Paired axial CT (left) and PSMA PET (right), [68Ga]Ga-PSMA-11 tracer. Slice position z = 767 mm.
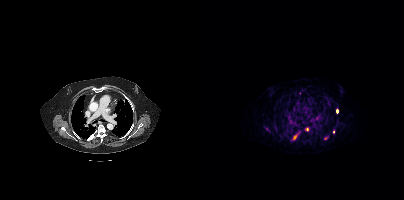
Coordinates are pixels of the whole 404×200 image, on the PET (right) panel. PSMA-avid tumor lesion bounding boxes (partial; 1 more focus not listed):
| # | x0 | y0 | x1 | y1 |
|---|---|---|---|---|
| 1 | 292 | 131 | 300 | 140 |
| 2 | 304 | 127 | 309 | 131 |
| 3 | 336 | 108 | 338 | 113 |
Small PSMA-avid foci (2 to 4 PET voxels across) near (center x, center y): (333, 132); (325, 138).